Left: CT. Right: PSMA PET, same axial level, 18F tracer. Acquired on Siemens Biograph mCT Flow 20. Slice 288 of 421. PET matrix 200×200, 4.1 mm in-plane voxel size.
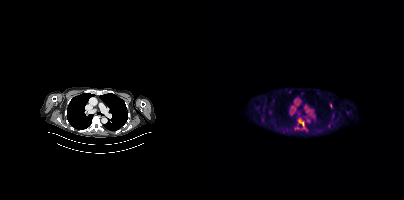
Coordinates are pixels of the whole 404×200 image, on the PET (right) panel. PSMA-avid tumor lesion bounding boxes:
| # | x0 | y0 | x1 | y1 |
|---|---|---|---|---|
| 1 | 299 | 120 | 305 | 128 |
Small PSMA-avid focus (2 to 4 PET voxels across) near (center x, center y): (331, 105).